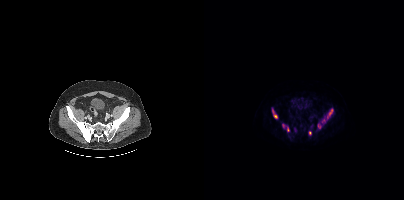
Coordinates are pixels of the whole 404×200 image, on the PET (right) panel. PSMA-avid tumor lesion bounding boxes (x1, y1, x2, y2): x1=327 y1=108 x2=333 y2=118; x1=272 y1=109 x2=277 y2=118; x1=318 y1=124 x2=321 y2=128; x1=287 y1=127 x2=289 y2=131. Small PSMA-avid foci (2 to 4 PET voxels across) near (center x, center y): (310, 132); (323, 120); (283, 125).
modality: PSMA PET/CT | tracer: 18F-PSMA | view: axial | PET matrix: 200×200